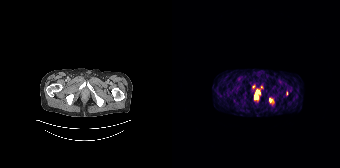
- Two-panel axial: CT | PSMA PET, 68Ga-PSMA tracer
- PET matrix 168×168, 4.1 mm in-plane voxel size
Findings: Coordinates are pixels of the whole 340×168 image, on the PET (right) panel. PSMA-avid tumor lesion bounding box (x1, y1, x2, y2): x1=269 y1=98 x2=273 y2=102. Small PSMA-avid foci (2 to 4 PET voxels across) near (center x, center y): (261, 86); (252, 87); (286, 92).